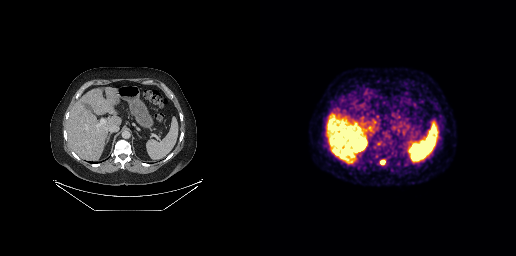
Coordinates are pixels of the whole 516×256 image, on the PET (right) panel. PSMA-avid tumor lesion bounding box (x0, y0)-(x1, y1): (381, 160)-(384, 164).
modality: PSMA PET/CT | tracer: 18F-PSMA | view: axial | PET matrix: 256×256